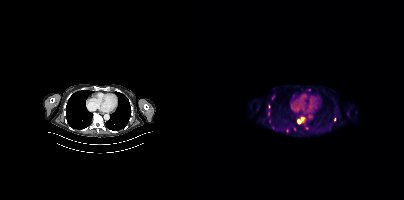
Coordinates are pixels of the whole 404×200 image, on the PET (right) panel. (showing 6 of 7 foci) PSMA-avid tumor lesion bounding box (x1, y1, x2, y2): x1=268 y1=111 x2=269 y2=115. Small PSMA-avid foci (2 to 4 PET voxels across) near (center x, center y): (299, 121) / (269, 121) / (334, 119) / (302, 118) / (272, 97).